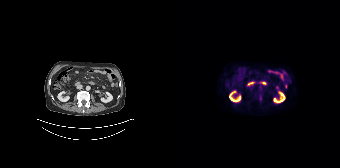
- Paired axial CT (left) and PSMA PET (right), 18F tracer
- PET matrix 168×168, 4.1 mm in-plane voxel size
Findings: No PSMA-avid tumor lesions on this slice.